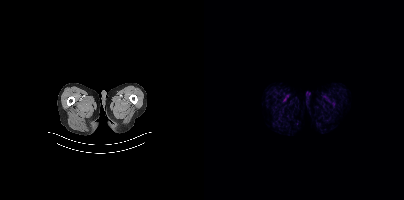
Findings: This slice has no annotated PSMA-avid lesion.
Technique: Left: CT. Right: PSMA PET, same axial level, [18F]PSMA-1007 tracer. PET matrix 200×200, 4.1 mm in-plane voxel size.